Paired axial CT (left) and PSMA PET (right), 18F tracer. Acquired on Siemens Biograph mCT Flow 20. Slice position z = -554 mm.
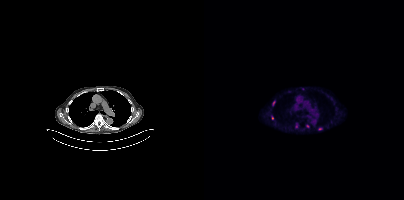
Coordinates are pixels of the whole 404×200 image, on the PET (right) panel. (showing 5 of 7 foci) Small PSMA-avid foci (2 to 4 PET voxels across) near (center x, center y): (272, 118) | (320, 128) | (296, 126) | (273, 103) | (307, 125).